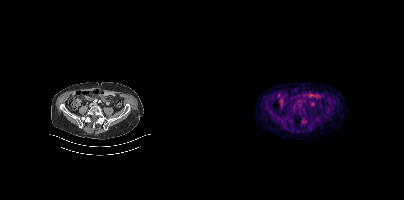
No tumor lesions annotated on this slice.